modality: PSMA PET/CT | tracer: [68Ga]Ga-PSMA-11 | view: axial
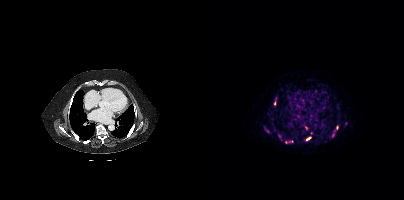
Coordinates are pixels of the whole 404×200 image, on the PET (right) panel. (showing 6 of 10 foci) PSMA-avid tumor lesion bounding boxes (x0, y0)-(x1, y1): (306, 137)-(310, 140); (334, 126)-(338, 131); (274, 101)-(275, 105). Small PSMA-avid foci (2 to 4 PET voxels across) near (center x, center y): (333, 134); (306, 127); (286, 142).